modality: PSMA PET/CT | tracer: 18F-PSMA | view: axial | PET matrix: 200×200
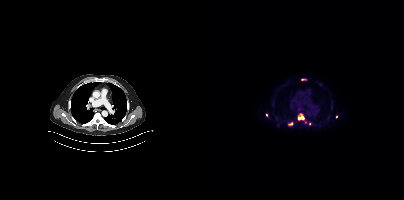
Coordinates are pixels of the whole 404×200 image, on the PET (right) panel. (showing 6 of 7 foci) PSMA-avid tumor lesion bounding boxes (x0, y0)-(x1, y1): (298, 113)-(304, 120) | (288, 122)-(292, 125) | (301, 78)-(306, 80). Small PSMA-avid foci (2 to 4 PET voxels across) near (center x, center y): (266, 115) | (336, 116) | (309, 123).